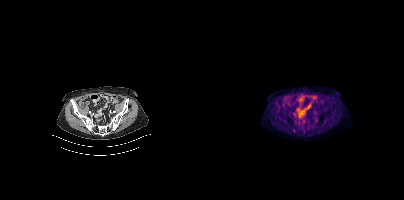
- Left: CT. Right: PSMA PET, same axial level, 18F-PSMA tracer
- acquired on Siemens Biograph mCT Flow 20
- PET matrix 200×200, 4.1 mm in-plane voxel size
Findings: No tumor lesions annotated on this slice.